- Two-panel axial: CT | PSMA PET, [18F]PSMA-1007 tracer
- acquired on Siemens Biograph mCT Flow 20
- PET matrix 200×200, 4.1 mm in-plane voxel size
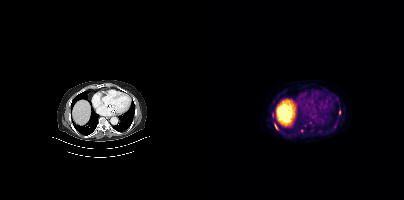
Findings: Coordinates are pixels of the whole 404×200 image, on the PET (right) panel. (showing 6 of 8 foci) PSMA-avid tumor lesion bounding boxes (x1, y1, x2, y2): x1=272 y1=112 x2=274 y2=118; x1=275 y1=124 x2=278 y2=130; x1=339 y1=110 x2=340 y2=114. Small PSMA-avid foci (2 to 4 PET voxels across) near (center x, center y): (335, 126); (301, 130); (304, 125).